- Paired axial CT (left) and PSMA PET (right), [18F]PSMA-1007 tracer
- slice 217 of 377
- PET matrix 200×200, 4.1 mm in-plane voxel size
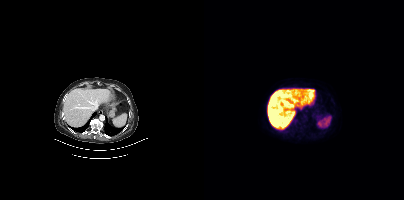
Findings: This slice has no annotated PSMA-avid lesion.